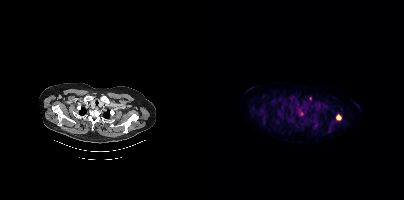
Coordinates are pixels of the whole 404×200 image, on the PET (right) panel. PSMA-avid tumor lesion bounding boxes (x1, y1, x2, y2): x1=336 y1=114 x2=341 y2=120 / x1=299 y1=109 x2=303 y2=115. Small PSMA-avid focus (2 to 4 PET voxels across) near (center x, center y): (310, 98). Two-panel axial: CT | PSMA PET, [18F]PSMA-1007 tracer.